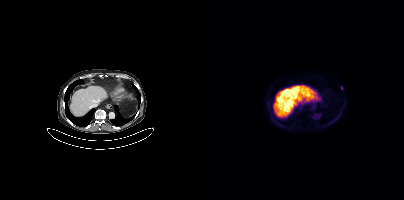
{"image_size":[404,200],"boxes_on":"pet_panel","coord_format":"x0,y0,x1,y1","lesion_bboxes":[],"small_foci_centers":[[341,87]],"modality":"PSMA PET/CT","view":"axial","tracer":"18F-PSMA"}